Two-panel axial: CT | PSMA PET, 68Ga-PSMA tracer.
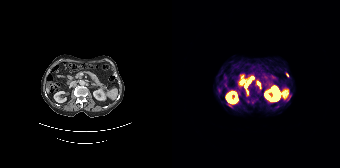
Coordinates are pixels of the whole 340×168 image, on the PET (right) panel. PSMA-avid tumor lesion bounding boxes (x1, y1, x2, y2): x1=245 y1=77 x2=253 y2=87 / x1=256 y1=82 x2=260 y2=88 / x1=246 y1=89 x2=248 y2=95 / x1=289 y1=95 x2=291 y2=99. Small PSMA-avid focus (2 to 4 PET voxels across) near (center x, center y): (287, 75).